Technique: Two-panel axial: CT | PSMA PET, [18F]PSMA-1007 tracer. acquired on GE Discovery 690. slice 37 of 263. PET matrix 256×256, 2.7 mm in-plane voxel size.
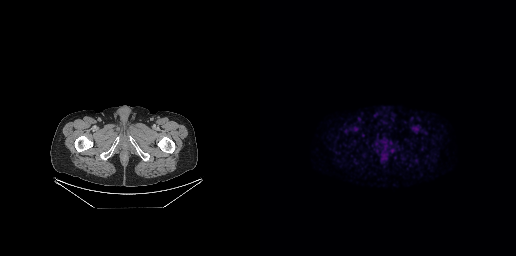
Findings: Negative for PSMA-avid disease on this slice.